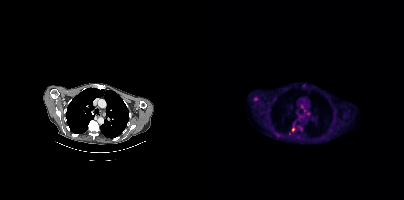
{"modality":"PSMA PET/CT","view":"axial","tracer":"18F","image_size":[404,200],"boxes_on":"pet_panel","coord_format":"x0,y0,x1,y1","partial":true,"lesion_bboxes":[[292,121,295,131],[254,97,258,101]],"small_foci_centers":[[304,110],[308,113],[302,106],[289,133]]}